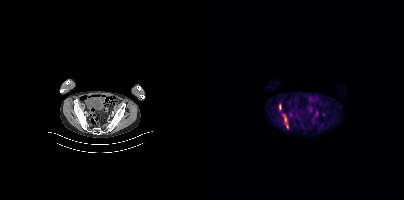
{"image_size":[404,200],"boxes_on":"pet_panel","coord_format":"x0,y0,x1,y1","lesion_bboxes":[[285,123,288,128],[279,104,281,109]],"modality":"PSMA PET/CT","view":"axial","tracer":"[18F]PSMA-1007"}